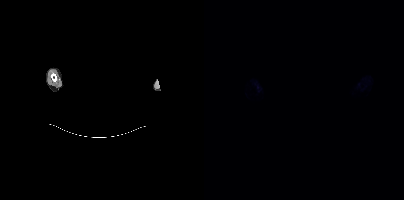
Findings: No tumor lesions annotated on this slice.
Technique: Two-panel axial: CT | PSMA PET, 18F tracer.
Note: The head region is masked for de-identification.